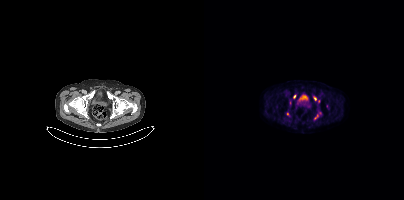
Two-panel axial: CT | PSMA PET, [18F]PSMA-1007 tracer. Acquired on Siemens Biograph mCT Flow 20. Slice 75 of 415. PET matrix 200×200, 4.1 mm in-plane voxel size. Coordinates are pixels of the whole 404×200 image, on the PET (right) panel. (showing 5 of 6 foci) Small PSMA-avid foci (2 to 4 PET voxels across) near (center x, center y): (315, 98) / (287, 114) / (294, 96) / (318, 101) / (316, 116).